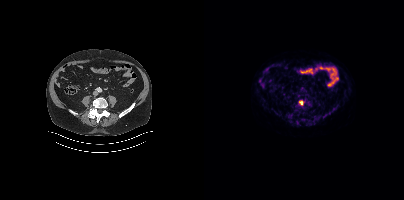
Coordinates are pixels of the whole 404×200 image, on the PET (right) panel. Small PSMA-avid focus (2 to 4 PET voxels across) near (center x, center y): (300, 102). Two-panel axial: CT | PSMA PET, [18F]PSMA-1007 tracer.